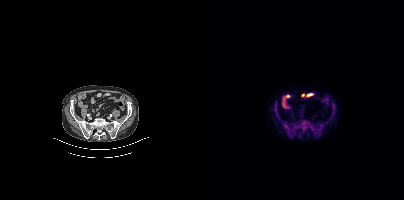
Coordinates are pixels of the whole 404×200 image, on the PET (right) panel. PSMA-avid tumor lesion bounding boxes (x1, y1, x2, y2): x1=332 y1=104 x2=335 y2=113 / x1=274 y1=104 x2=278 y2=115.